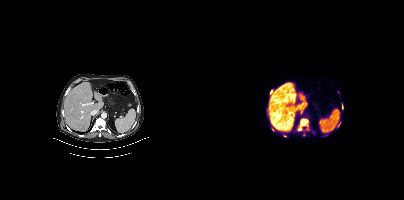
Technique: Left: CT. Right: PSMA PET, same axial level, 18F-PSMA tracer. slice position z = 26 mm. PET matrix 200×200, 4.1 mm in-plane voxel size.
Findings: Coordinates are pixels of the whole 404×200 image, on the PET (right) panel. (showing 3 of 5 foci) PSMA-avid tumor lesion bounding box (x1, y1, x2, y2): x1=301 y1=119 x2=307 y2=126. Small PSMA-avid foci (2 to 4 PET voxels across) near (center x, center y): (299, 129) | (271, 91).